modality: PSMA PET/CT | tracer: [18F]PSMA-1007 | view: axial
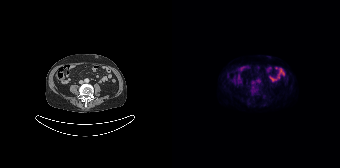
This slice has no annotated PSMA-avid lesion.